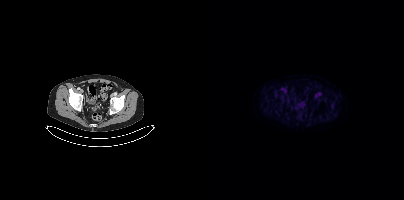
Paired axial CT (left) and PSMA PET (right), 18F-PSMA tracer. Acquired on Siemens Biograph mCT Flow 20. No tumor lesions annotated on this slice.